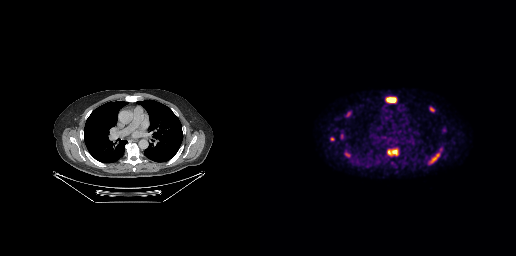
{"modality":"PSMA PET/CT","view":"axial","tracer":"18F-PSMA","image_size":[516,256],"boxes_on":"pet_panel","coord_format":"x0,y0,x1,y1","partial":true,"lesion_bboxes":[[386,97,396,102],[388,149,397,155],[429,153,439,163],[430,107,434,111],[346,112,350,116],[345,153,349,156]],"small_foci_centers":[[332,139]]}